Paired axial CT (left) and PSMA PET (right), 68Ga-PSMA tracer. Acquired on Siemens Biograph 64-4R TruePoint. Slice 70 of 195.
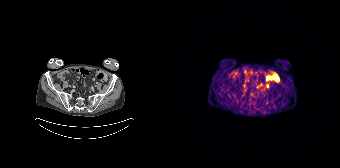
Coordinates are pixels of the whole 340×168 image, on the PET (right) panel. Small PSMA-avid focus (2 to 4 PET voxels across) near (center x, center y): (267, 86).